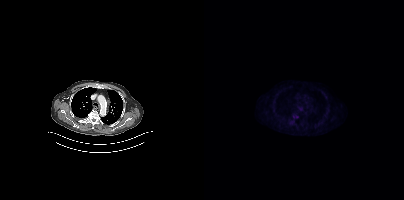
modality: PSMA PET/CT | tracer: 18F | view: axial | PET matrix: 200×200
Only PSMA-avid lesion pieces thinner than 2 PET voxels on this slice (not listed).